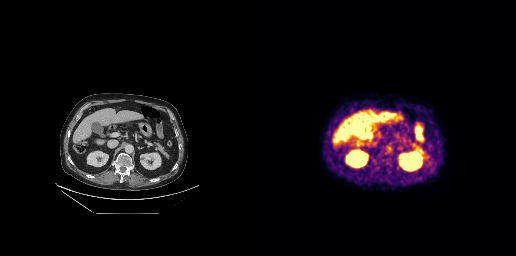
Two-panel axial: CT | PSMA PET, [18F]PSMA-1007 tracer. Acquired on GE Discovery 690. Slice 146 of 263. No tumor lesions annotated on this slice.